Left: CT. Right: PSMA PET, same axial level, 18F tracer.
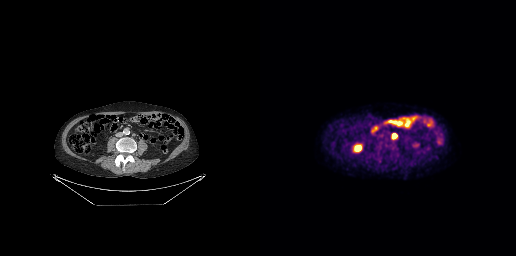
Coordinates are pixels of the whole 516×256 image, on the PET (right) panel. PSMA-avid tumor lesion bounding box (x0,y0,x1,y1): [392,133,397,139].